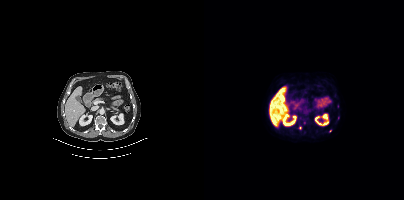
Paired axial CT (left) and PSMA PET (right), 18F tracer. Coordinates are pixels of the whole 404×200 image, on the PET (right) panel. (showing 3 of 4 foci) Small PSMA-avid foci (2 to 4 PET voxels across) near (center x, center y): (300, 127) | (338, 118) | (330, 130).